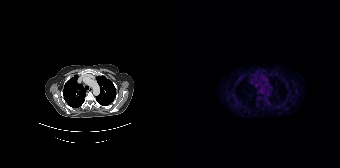
No tumor lesions annotated on this slice.